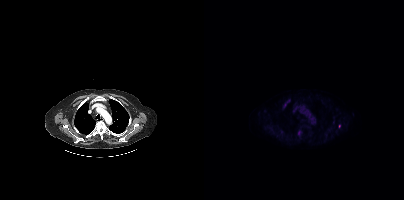
Findings: Only PSMA-avid lesion pieces thinner than 2 PET voxels on this slice (not listed).
- Left: CT. Right: PSMA PET, same axial level, 18F tracer
- acquired on Siemens Biograph mCT Flow 20
- slice position z = -976 mm